- Two-panel axial: CT | PSMA PET, 18F-PSMA tracer
- PET matrix 200×200, 4.1 mm in-plane voxel size
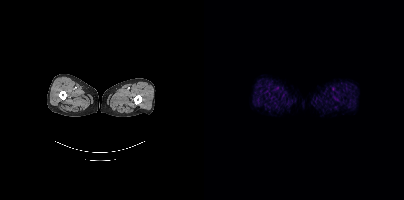
Findings: This slice has no annotated PSMA-avid lesion.